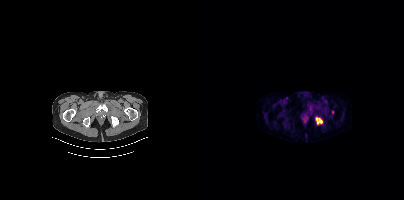
Coordinates are pixels of the whole 404×200 image, on the PET (right) panel. PSMA-avid tumor lesion bounding box (x0,y0,x1,y1): [315,117,322,124]. Small PSMA-avid focus (2 to 4 PET voxels across) near (center x, center y): (332, 111). Left: CT. Right: PSMA PET, same axial level, 68Ga-PSMA tracer. Acquired on Siemens Biograph mCT Flow 20. PET matrix 200×200, 4.1 mm in-plane voxel size.